Two-panel axial: CT | PSMA PET, [18F]PSMA-1007 tracer. PET matrix 256×256, 2.7 mm in-plane voxel size.
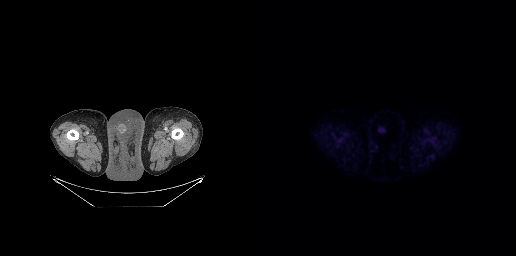
No PSMA-avid tumor lesions on this slice.